Technique: Left: CT. Right: PSMA PET, same axial level, 18F-PSMA tracer.
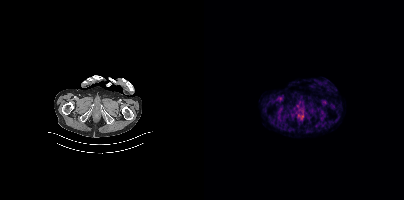
Findings: No tumor lesions annotated on this slice.